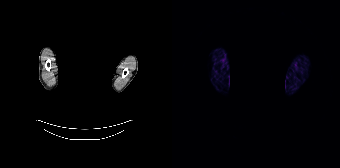
Technique: Two-panel axial: CT | PSMA PET, 68Ga-PSMA tracer. acquired on Siemens Biograph 64-4R TruePoint. PET matrix 168×168, 4.1 mm in-plane voxel size.
Note: De-identified by setting a box covering the face to black before release.
Findings: No tumor lesions annotated on this slice.